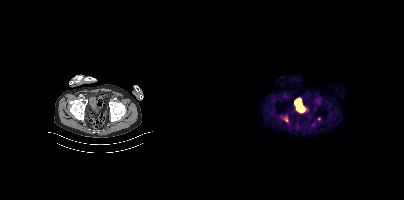
Coordinates are pixels of the whole 404×200 image, on the PET (right) panel. Small PSMA-avid foci (2 to 4 PET voxels across) near (center x, center y): (319, 118) | (286, 119). Two-panel axial: CT | PSMA PET, 18F tracer. Acquired on Siemens Biograph mCT Flow 20.